Left: CT. Right: PSMA PET, same axial level, [18F]PSMA-1007 tracer. Slice 61 of 165.
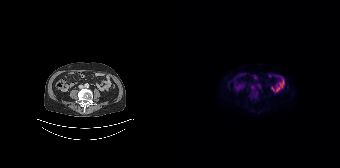
This slice has no annotated PSMA-avid lesion.